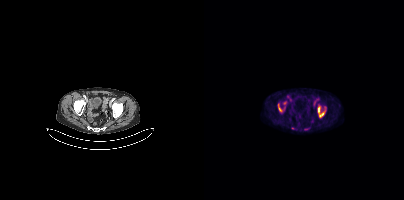
{"modality":"PSMA PET/CT","view":"axial","tracer":"18F","image_size":[404,200],"boxes_on":"pet_panel","coord_format":"x0,y0,x1,y1","lesion_bboxes":[[318,106,326,117],[278,104,282,111]],"small_foci_centers":[[284,103]]}